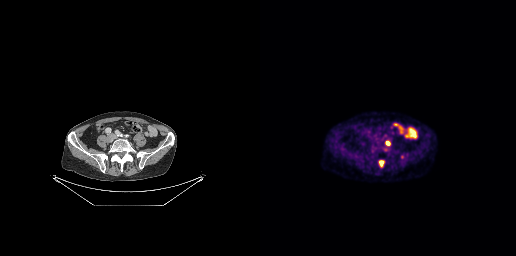
Left: CT. Right: PSMA PET, same axial level, 18F-PSMA tracer. Acquired on GE Discovery 690. PET matrix 256×256, 2.7 mm in-plane voxel size.
Coordinates are pixels of the whole 516×256 image, on the PET (right) panel. PSMA-avid tumor lesion bounding boxes:
| # | x0 | y0 | x1 | y1 |
|---|---|---|---|---|
| 1 | 379 | 160 | 384 | 166 |
| 2 | 400 | 154 | 404 | 160 |
| 3 | 385 | 141 | 390 | 145 |
Small PSMA-avid focus (2 to 4 PET voxels across) near (center x, center y): (385, 135).